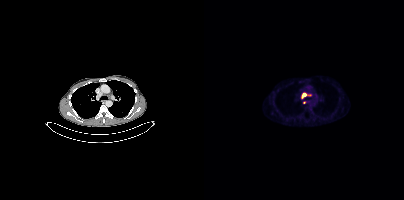
Paired axial CT (left) and PSMA PET (right), 18F-PSMA tracer. Coordinates are pixels of the whole 404×200 image, on the PET (right) panel. (showing 1 of 2 foci) PSMA-avid tumor lesion bounding box (x1, y1, x2, y2): x1=302 y1=93 x2=310 y2=97.